- Left: CT. Right: PSMA PET, same axial level, 18F tracer
- PET matrix 200×200, 4.1 mm in-plane voxel size
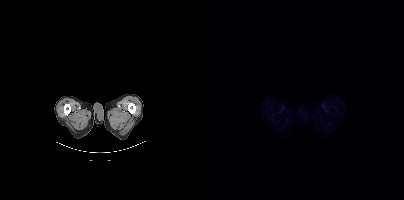
Findings: This slice has no annotated PSMA-avid lesion.